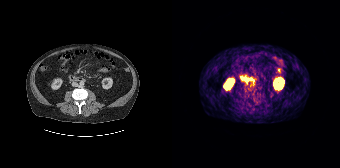
Negative for PSMA-avid disease on this slice. Left: CT. Right: PSMA PET, same axial level, [68Ga]Ga-PSMA-11 tracer. Acquired on Siemens Biograph 64-4R TruePoint.